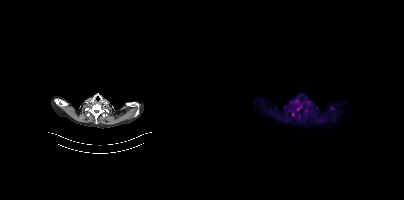
{"modality":"PSMA PET/CT","view":"axial","tracer":"18F-PSMA","image_size":[404,200],"boxes_on":"pet_panel","coord_format":"x0,y0,x1,y1","partial":true,"lesion_bboxes":[]}